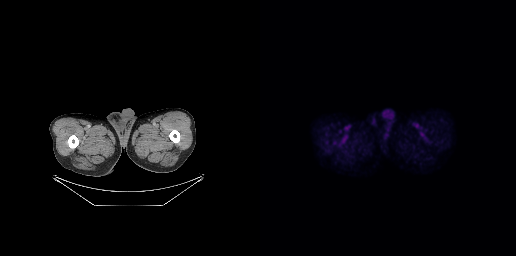
- Left: CT. Right: PSMA PET, same axial level, 18F-PSMA tracer
- slice 26 of 263
Findings: No PSMA-avid tumor lesions on this slice.